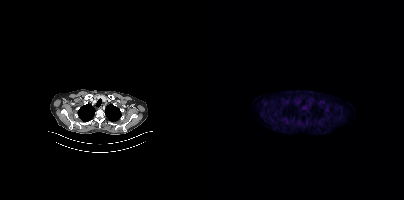
This slice has no annotated PSMA-avid lesion.